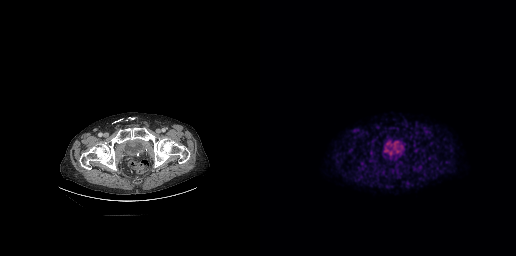
Coordinates are pixels of the whole 516×256 image, on the PET (right) panel. PSMA-avid tumor lesion bounding box (x0,y0,x1,y1): [389,127,393,128].